Paired axial CT (left) and PSMA PET (right), [18F]PSMA-1007 tracer. PET matrix 200×200, 4.1 mm in-plane voxel size.
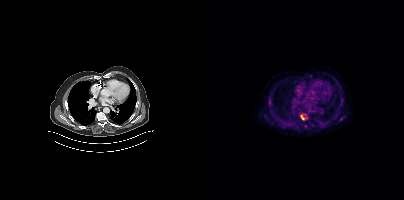
Coordinates are pixels of the whole 404×200 image, on the PET (right) panel. PSMA-avid tumor lesion bounding boxes:
| # | x0 | y0 | x1 | y1 |
|---|---|---|---|---|
| 1 | 300 | 114 | 308 | 120 |
Small PSMA-avid foci (2 to 4 PET voxels across) near (center x, center y): (341, 118); (305, 125).